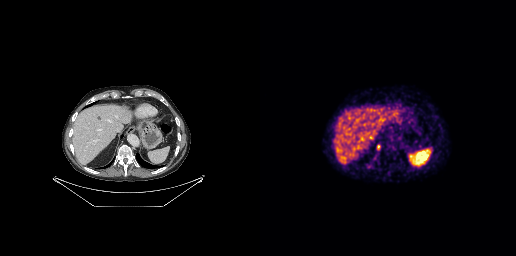
Coordinates are pixels of the whole 516×256 image, on the PET (right) panel. PSMA-avid tumor lesion bounding boxes:
| # | x0 | y0 | x1 | y1 |
|---|---|---|---|---|
| 1 | 377 | 144 | 380 | 150 |
Two-panel axial: CT | PSMA PET, [68Ga]Ga-PSMA-11 tracer. Acquired on GE Discovery 690. PET matrix 256×256, 2.7 mm in-plane voxel size.